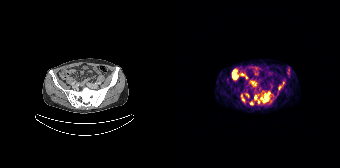
Findings: Coordinates are pixels of the whole 340×168 image, on the PET (right) panel. (showing 7 of 10 foci) PSMA-avid tumor lesion bounding boxes (x0,y0,x1,y1): [261,92,270,102] [241,96,245,102] [245,94,249,97] [254,95,256,99]. Small PSMA-avid foci (2 to 4 PET voxels across) near (center x, center y): (250, 102) (279, 87) (258, 101).
Technique: Paired axial CT (left) and PSMA PET (right), 68Ga-PSMA tracer. acquired on Siemens Biograph 64-4R TruePoint. PET matrix 168×168, 4.1 mm in-plane voxel size.